Two-panel axial: CT | PSMA PET, 68Ga-PSMA tracer. Acquired on GE Discovery 690. Slice position z = -671 mm. PET matrix 256×256, 2.7 mm in-plane voxel size.
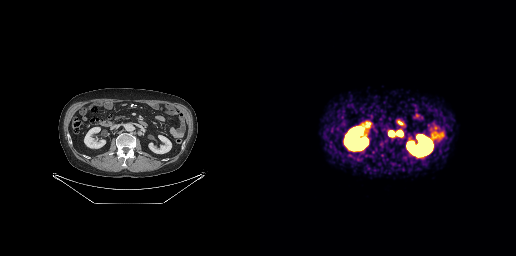
Coordinates are pixels of the whole 516×256 image, on the PET (right) panel. PSMA-avid tumor lesion bounding boxes:
| # | x0 | y0 | x1 | y1 |
|---|---|---|---|---|
| 1 | 389 | 131 | 393 | 135 |
| 2 | 398 | 131 | 402 | 135 |